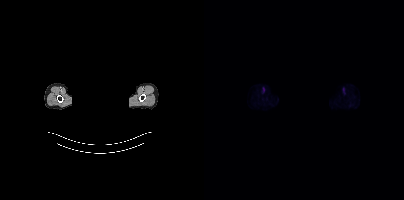
Left: CT. Right: PSMA PET, same axial level, [18F]PSMA-1007 tracer. Acquired on Siemens Biograph mCT Flow 20. Slice position z = -343 mm. PET matrix 200×200, 4.1 mm in-plane voxel size. The face region was removed for patient privacy by blanking a rectangle over the head. No tumor lesions annotated on this slice.